modality: PSMA PET/CT | tracer: 18F | view: axial | PET matrix: 200×200
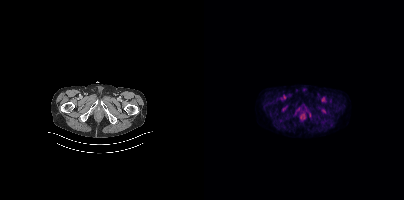
Negative for PSMA-avid disease on this slice.